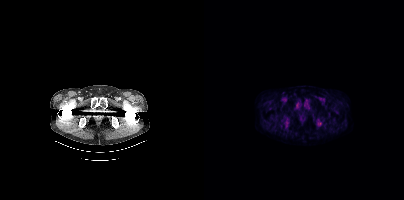
modality: PSMA PET/CT | tracer: 18F-PSMA | view: axial
Negative for PSMA-avid disease on this slice.